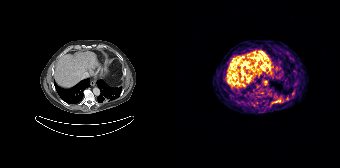
{"modality":"PSMA PET/CT","view":"axial","tracer":"[68Ga]Ga-PSMA-11","image_size":[340,168],"boxes_on":"pet_panel","coord_format":"x0,y0,x1,y1","lesion_bboxes":[],"small_foci_centers":[[265,81]]}